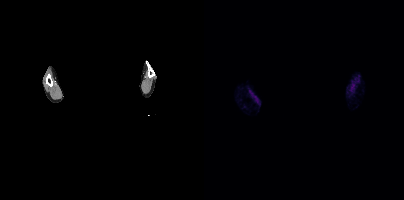
Findings: This slice has no annotated PSMA-avid lesion.
Technique: Two-panel axial: CT | PSMA PET, 18F-PSMA tracer. acquired on Siemens Biograph mCT Flow 20. PET matrix 200×200, 4.1 mm in-plane voxel size.
Note: Facial anatomy redacted by setting a rectangular region of the head to black.